deidentification: head region blacked out before release | modality: PSMA PET/CT | tracer: 18F | view: axial
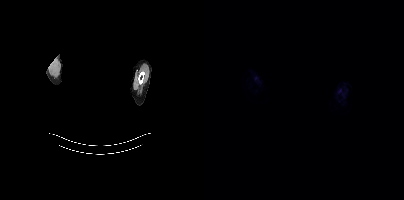
Negative for PSMA-avid disease on this slice.